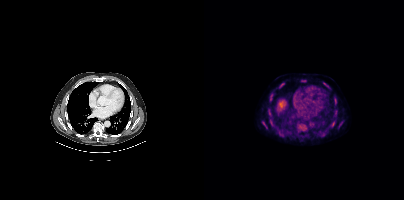
modality: PSMA PET/CT | tracer: 18F | view: axial
Coordinates are pixels of the whole 404×200 image, on the PET (right) panel. PSMA-avid tumor lesion bounding boxes (x0,y0,x1,y1): [270,94,273,99] [279,83,283,87] [331,122,334,126] [327,85,330,89] [263,124,267,128] [335,100,336,104] [339,121,342,125]. Small PSMA-avid foci (2 to 4 PET voxels across) near (center x, center y): (303, 81) (269, 113).